Left: CT. Right: PSMA PET, same axial level, 18F-PSMA tracer. PET matrix 200×200, 4.1 mm in-plane voxel size.
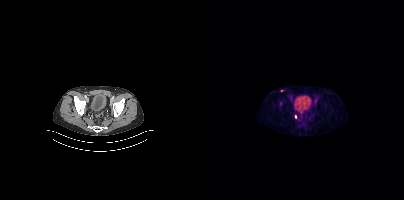
Coordinates are pixels of the whole 404×200 image, on the PET (right) panel. Small PSMA-avid foci (2 to 4 PET voxels across) near (center x, center y): (295, 116) | (282, 90).